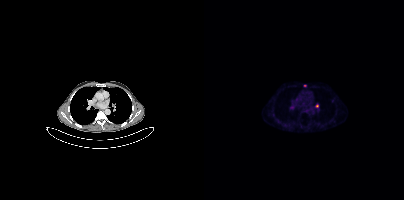
Coordinates are pixels of the whole 404×200 image, on the PET (right) panel. Small PSMA-avid foci (2 to 4 PET voxels across) near (center x, center y): (317, 106); (304, 85).